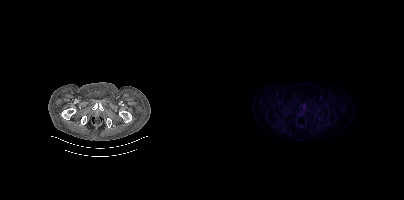
{"modality":"PSMA PET/CT","view":"axial","tracer":"18F-PSMA","image_size":[404,200],"boxes_on":"pet_panel","coord_format":"x0,y0,x1,y1","psma_avid_lesions":false}